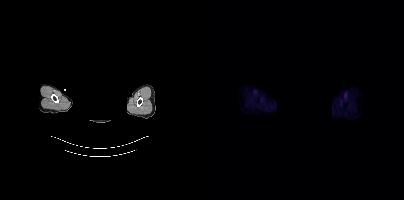
Left: CT. Right: PSMA PET, same axial level, [18F]PSMA-1007 tracer. Slice position z = 582 mm. The face region was removed for patient privacy by blanking a rectangle over the head. No PSMA-avid tumor lesions on this slice.